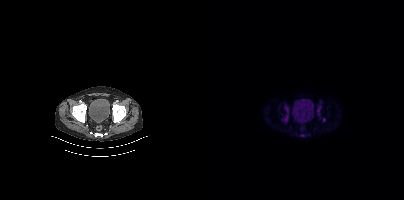
- Paired axial CT (left) and PSMA PET (right), 18F-PSMA tracer
- acquired on Siemens Biograph mCT Flow 20
- PET matrix 200×200, 4.1 mm in-plane voxel size
Findings: Coordinates are pixels of the whole 404×200 image, on the PET (right) panel. (showing 4 of 7 foci) PSMA-avid tumor lesion bounding boxes (x1, y1, x2, y2): x1=284 y1=114 x2=288 y2=121 / x1=317 y1=106 x2=321 y2=115 / x1=285 y1=106 x2=288 y2=112. Small PSMA-avid focus (2 to 4 PET voxels across) near (center x, center y): (324, 119).